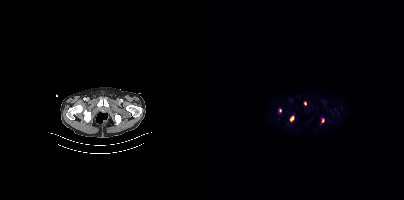
Coordinates are pixels of the whole 404×200 image, on the PET (right) panel. PSMA-avid tumor lesion bounding box (x0,y0,x1,y1): [290,116,293,121]. Small PSMA-avid foci (2 to 4 PET voxels across) near (center x, center y): (280, 110); (305, 103); (322, 120). Two-panel axial: CT | PSMA PET, 18F-PSMA tracer. Acquired on Siemens Biograph mCT Flow 20. Slice 42 of 403. PET matrix 200×200, 4.1 mm in-plane voxel size.